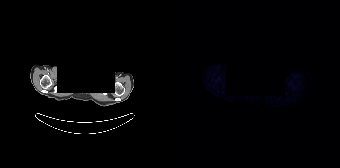
No tumor lesions annotated on this slice. Paired axial CT (left) and PSMA PET (right), 18F-PSMA tracer. Slice position z = -1004 mm. The head region is masked for de-identification.